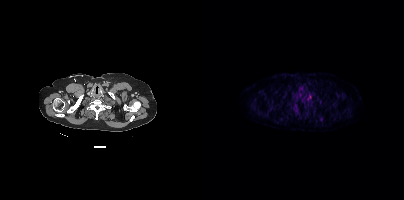
Findings: Coordinates are pixels of the whole 404×200 image, on the PET (right) panel. PSMA-avid tumor lesion bounding box (x0,y0,x1,y1): [319,118,323,121]. Small PSMA-avid foci (2 to 4 PET voxels across) near (center x, center y): (293, 94), (296, 109).
Technique: Left: CT. Right: PSMA PET, same axial level, 18F-PSMA tracer.